Technique: Paired axial CT (left) and PSMA PET (right), 68Ga tracer. acquired on Siemens Biograph mCT Flow 20. slice 354 of 393. PET matrix 200×200, 4.1 mm in-plane voxel size.
Note: De-identified by setting a box covering the face to black before release.
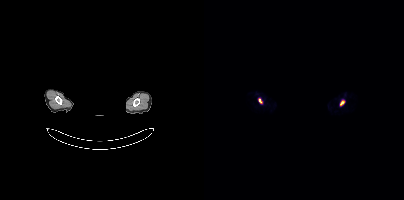
Findings: Coordinates are pixels of the whole 404×200 image, on the PET (right) panel. PSMA-avid tumor lesion bounding boxes (x0,y0,x1,y1): [340,101,344,105] [259,99,261,103].